- Two-panel axial: CT | PSMA PET, [18F]PSMA-1007 tracer
- slice 3 of 165
- PET matrix 168×168, 4.1 mm in-plane voxel size
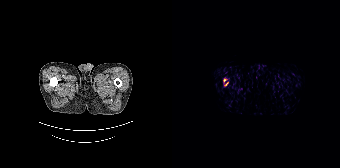
Findings: Coordinates are pixels of the whole 340×168 image, on the PET (right) panel. PSMA-avid tumor lesion bounding box (x1, y1, x2, y2): x1=223 y1=78 x2=228 y2=86.